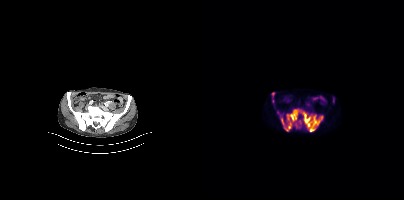
Coordinates are pixels of the whole 404×200 image, on the PET (right) panel. (showing 5 of 7 foci) PSMA-avid tumor lesion bounding boxes (x1, y1, x2, y2): x1=281 y1=109 x2=323 y2=131 / x1=272 y1=92 x2=274 y2=96. Small PSMA-avid foci (2 to 4 PET voxels across) near (center x, center y): (300, 121) / (296, 125) / (277, 112).